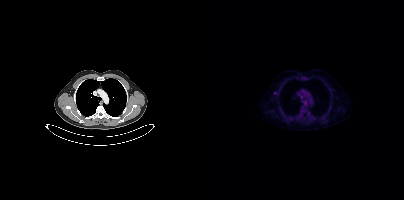
Coordinates are pixels of the whole 404×200 image, on the PET (right) panel. Small PSMA-avid focus (2 to 4 PET voxels across) near (center x, center y): (274, 93).